- Paired axial CT (left) and PSMA PET (right), 18F-PSMA tracer
- slice 270 of 417
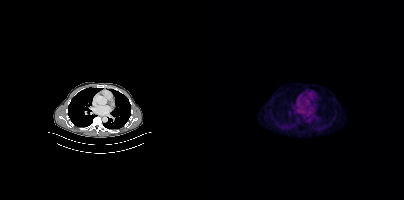
Findings: This slice has no annotated PSMA-avid lesion.